modality: PSMA PET/CT | tracer: 68Ga | view: axial | redaction: head region blacked out before release
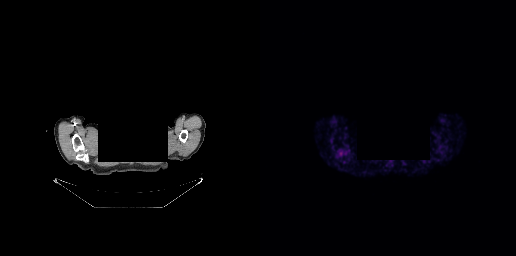
No PSMA-avid tumor lesions on this slice.